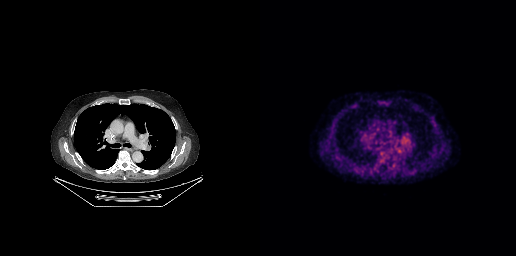
Technique: Left: CT. Right: PSMA PET, same axial level, [18F]PSMA-1007 tracer. acquired on GE Discovery 690. slice position z = -421 mm. PET matrix 256×256, 2.7 mm in-plane voxel size.
Findings: Negative for PSMA-avid disease on this slice.